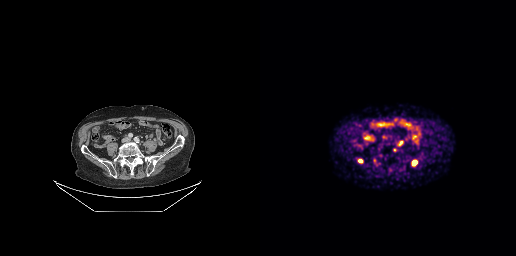
Two-panel axial: CT | PSMA PET, [68Ga]Ga-PSMA-11 tracer. Slice position z = -562 mm. Coordinates are pixels of the whole 516×256 image, on the PET (right) panel. PSMA-avid tumor lesion bounding boxes (x1, y1, x2, y2): x1=412 y1=160 x2=417 y2=165 | x1=398 y1=141 x2=403 y2=145 | x1=358 y1=159 x2=362 y2=162 | x1=373 y1=159 x2=377 y2=165. Small PSMA-avid foci (2 to 4 PET voxels across) near (center x, center y): (394, 149) | (390, 169).